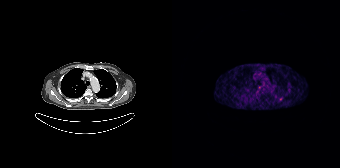
Two-panel axial: CT | PSMA PET, 68Ga tracer. Slice 150 of 195. Coordinates are pixels of the whole 340×168 image, on the PET (right) panel. Small PSMA-avid focus (2 to 4 PET voxels across) near (center x, center y): (280, 99).